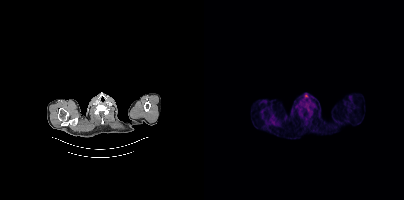
No PSMA-avid tumor lesions on this slice.